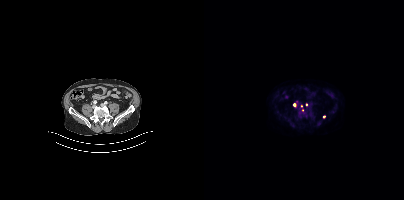
Two-panel axial: CT | PSMA PET, 18F tracer. Acquired on Siemens Biograph mCT Flow 20. Slice position z = -1288 mm. PET matrix 200×200, 4.1 mm in-plane voxel size. Coordinates are pixels of the whole 404×200 image, on the PET (right) panel. (showing 1 of 4 foci) Small PSMA-avid focus (2 to 4 PET voxels across) near (center x, center y): (294, 104).